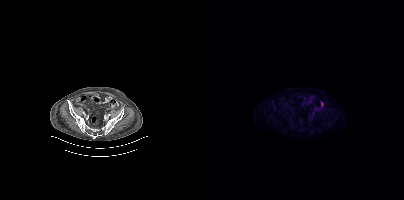
Technique: Two-panel axial: CT | PSMA PET, 18F-PSMA tracer. slice 88 of 344.
Findings: No PSMA-avid tumor lesions on this slice.